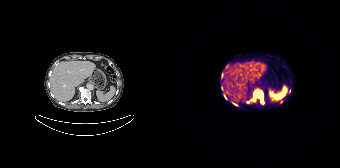
Coordinates are pixels of the whole 340×168 image, on the PET (right) panel. (showing 6 of 10 foci) PSMA-avid tumor lesion bounding boxes (x0, y0)-(x1, y1): (254, 91)-(262, 101) | (261, 99)-(263, 103) | (232, 102)-(237, 105) | (224, 95)-(226, 99). Small PSMA-avid foci (2 to 4 PET voxels across) near (center x, center y): (288, 91) | (247, 101).